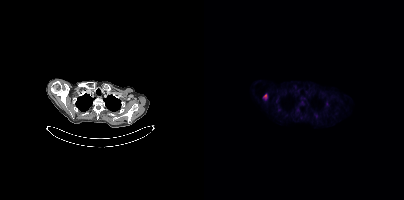
modality: PSMA PET/CT | tracer: 18F-PSMA | view: axial
Coordinates are pixels of the whole 404×200 image, on the PET (right) panel. PSMA-avid tumor lesion bounding box (x1, y1, x2, y2): x1=263 y1=94 x2=267 y2=99.